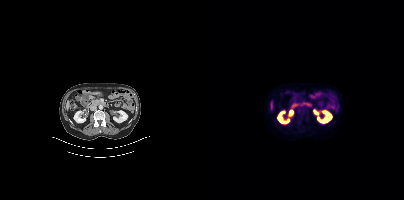
Two-panel axial: CT | PSMA PET, [18F]PSMA-1007 tracer. Acquired on Siemens Biograph mCT Flow 20. Slice 186 of 427. PET matrix 200×200, 4.1 mm in-plane voxel size. Negative for PSMA-avid disease on this slice.